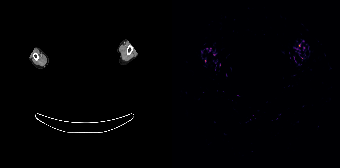
Findings: This slice has no annotated PSMA-avid lesion.
Technique: Left: CT. Right: PSMA PET, same axial level, 68Ga-PSMA tracer. acquired on Siemens Biograph 64-4R TruePoint. PET matrix 168×168, 4.1 mm in-plane voxel size.
Note: Facial anatomy redacted by setting a rectangular region of the head to black.